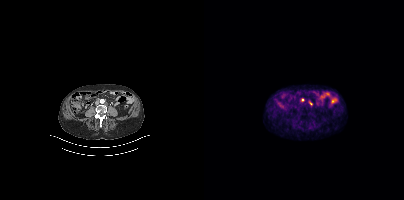
Coordinates are pixels of the whole 404×200 image, on the PET (right) panel. Small PSMA-avid focus (2 to 4 PET voxels across) near (center x, center y): (302, 99).